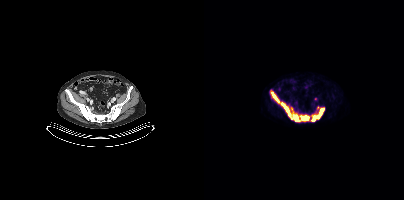
Coordinates are pixels of the whole 404×200 image, on the PET (right) panel. PSMA-avid tumor lesion bounding boxes (x1, y1, x2, y2): x1=271 y1=91 x2=291 y2=118 / x1=312 y1=108 x2=324 y2=121 / x1=301 y1=116 x2=309 y2=120 / x1=293 y1=114 x2=299 y2=121.